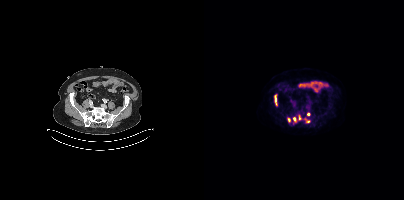
Two-panel axial: CT | PSMA PET, [18F]PSMA-1007 tracer. PET matrix 200×200, 4.1 mm in-plane voxel size. Coordinates are pixels of the whole 404×200 image, on the PET (right) panel. PSMA-avid tumor lesion bounding boxes (x0,y0,x1,y1): [274,94,277,105] [293,117,296,122] [304,118,310,122] [298,115,301,120] [287,118,290,122]. Small PSMA-avid focus (2 to 4 PET voxels across) near (center x, center y): (308, 113).